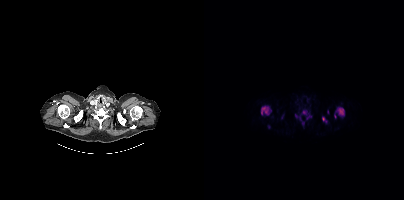
Left: CT. Right: PSMA PET, same axial level, [18F]PSMA-1007 tracer. Acquired on Siemens Biograph mCT Flow 20. Slice 359 of 423. PET matrix 200×200, 4.1 mm in-plane voxel size. Coordinates are pixels of the whole 404×200 image, on the PET (right) panel. PSMA-avid tumor lesion bounding boxes (x0,y0,x1,y1): [261,105,271,115] [334,107,344,118] [302,110,308,115] [322,116,327,122] [306,115,311,119]. Small PSMA-avid foci (2 to 4 PET voxels across) near (center x, center y): (296, 115) (303, 123) (269, 126) (327, 111) (282, 116) (300, 118).